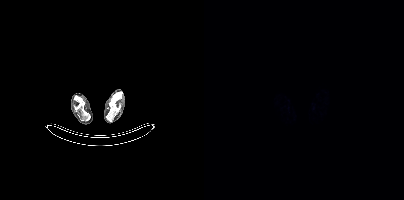
Findings: No tumor lesions annotated on this slice.
- Left: CT. Right: PSMA PET, same axial level, [18F]PSMA-1007 tracer
- PET matrix 200×200, 4.1 mm in-plane voxel size